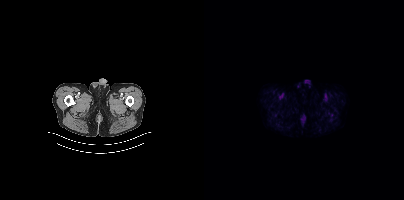
{"modality":"PSMA PET/CT","view":"axial","tracer":"[18F]PSMA-1007","image_size":[404,200],"boxes_on":"pet_panel","coord_format":"x0,y0,x1,y1","psma_avid_lesions":false}